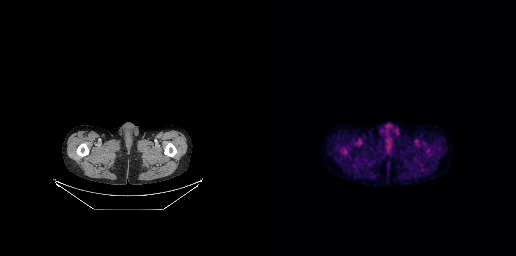
Two-panel axial: CT | PSMA PET, [18F]PSMA-1007 tracer. Negative for PSMA-avid disease on this slice.